modality: PSMA PET/CT | tracer: 18F | view: axial | PET matrix: 200×200
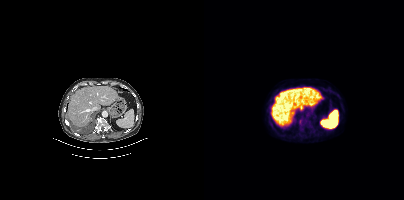
Coordinates are pixels of the whole 404×200 image, on the PET (right) panel. PSMA-avid tumor lesion bounding box (x0, y0)-(x1, y1): (299, 119)-(302, 123).